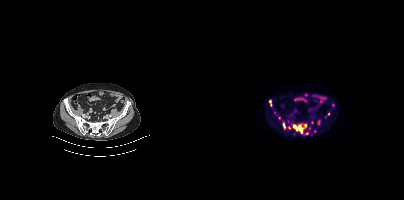
Coordinates are pixels of the whole 404×200 image, on the PET (right) panel. (showing 8 of 12 foci) PSMA-avid tumor lesion bounding boxes (x0, y0)-(x1, y1): (293, 124)-(306, 133); (269, 100)-(271, 106); (318, 120)-(320, 124); (283, 123)-(285, 127). Small PSMA-avid foci (2 to 4 PET voxels across) near (center x, center y): (279, 118); (307, 133); (328, 113); (274, 112).